- Left: CT. Right: PSMA PET, same axial level, 68Ga-PSMA tracer
- slice position z = -1214 mm
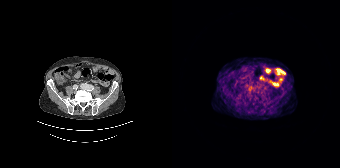
Findings: Coordinates are pixels of the whole 340×168 image, on the PET (right) panel. Small PSMA-avid focus (2 to 4 PET voxels across) near (center x, center y): (252, 87).